Left: CT. Right: PSMA PET, same axial level, [18F]PSMA-1007 tracer. Slice position z = -1326 mm. PET matrix 200×200, 4.1 mm in-plane voxel size.
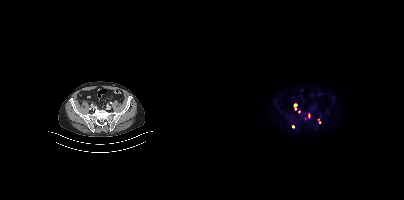
Coordinates are pixels of the whole 404×200 image, on the PET (right) panel. (showing 2 of 6 foci) PSMA-avid tumor lesion bounding box (x0, y0)-(x1, y1): (294, 104)-(296, 109). Small PSMA-avid focus (2 to 4 PET voxels across) near (center x, center y): (319, 120).